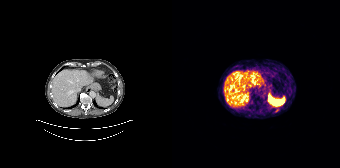
{"modality":"PSMA PET/CT","view":"axial","tracer":"68Ga-PSMA","image_size":[340,168],"boxes_on":"pet_panel","coord_format":"x0,y0,x1,y1","psma_avid_lesions":false}